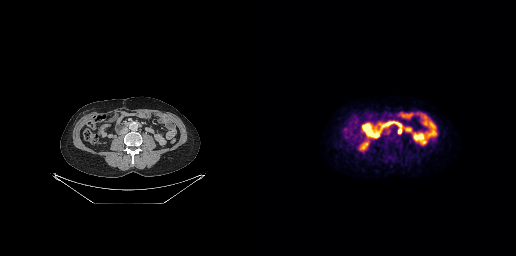
Findings: Coordinates are pixels of the whole 516×256 image, on the PET (right) panel. PSMA-avid tumor lesion bounding box (x0,y0,x1,y1): [398,127,401,133].
Technique: Paired axial CT (left) and PSMA PET (right), 18F tracer. slice 109 of 263.